Left: CT. Right: PSMA PET, same axial level, 18F tracer. PET matrix 200×200, 4.1 mm in-plane voxel size.
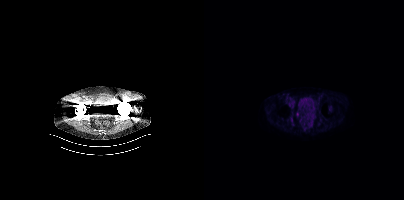
This slice has no annotated PSMA-avid lesion.